Technique: Two-panel axial: CT | PSMA PET, 18F-PSMA tracer. slice 338 of 383. PET matrix 200×200, 4.1 mm in-plane voxel size.
Note: Facial anatomy redacted by setting a rectangular region of the head to black.
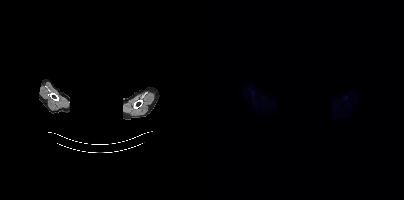
Findings: No tumor lesions annotated on this slice.